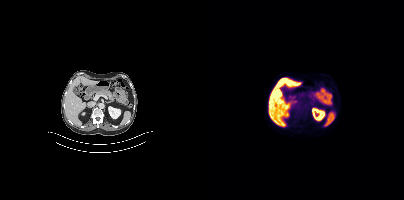
modality: PSMA PET/CT | tracer: 18F | view: axial | PET matrix: 200×200
This slice has no annotated PSMA-avid lesion.